Two-panel axial: CT | PSMA PET, 18F tracer. Slice position z = -511 mm. PET matrix 256×256, 2.7 mm in-plane voxel size.
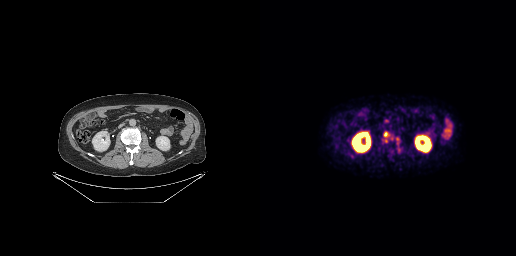
Coordinates are pixels of the whole 516×256 image, on the PET (right) panel. (showing 5 of 7 foci) PSMA-avid tumor lesion bounding box (x1, y1, x2, y2): x1=383 y1=131 x2=389 y2=137. Small PSMA-avid foci (2 to 4 PET voxels across) near (center x, center y): (386, 140) / (397, 139) / (386, 120) / (391, 138).